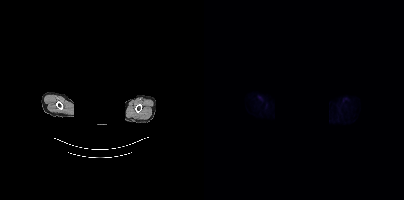
Findings: This slice has no annotated PSMA-avid lesion.
- Paired axial CT (left) and PSMA PET (right), 18F tracer
- acquired on Siemens Biograph mCT Flow 20
- slice position z = -906 mm
- PET matrix 200×200, 4.1 mm in-plane voxel size
- any black rectangle over the head is a privacy mask, not anatomy